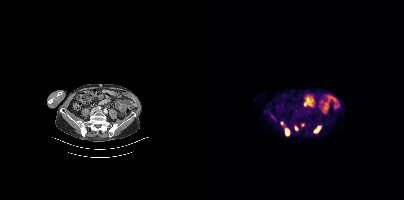
Coordinates are pixels of the whole 404×200 image, on the PET (right) panel. (showing 6 of 7 foci) PSMA-avid tumor lesion bounding boxes (x0, y0)-(x1, y1): (313, 125)-(321, 133) / (285, 128)-(290, 136) / (294, 126)-(298, 130). Small PSMA-avid foci (2 to 4 PET voxels across) near (center x, center y): (302, 124) / (282, 123) / (272, 116).